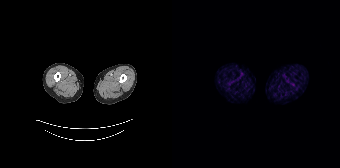
Negative for PSMA-avid disease on this slice. Two-panel axial: CT | PSMA PET, 68Ga tracer. Acquired on Siemens Biograph 64-4R TruePoint. Slice position z = -1100 mm.